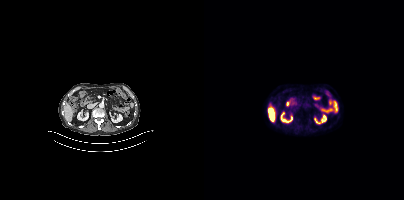
Paired axial CT (left) and PSMA PET (right), 18F tracer. Acquired on Siemens Biograph mCT Flow 20. Slice position z = -714 mm. No tumor lesions annotated on this slice.